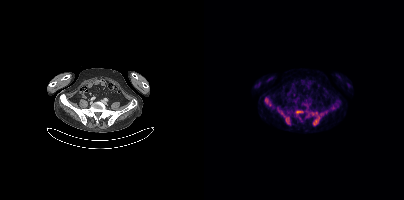
{"modality":"PSMA PET/CT","view":"axial","tracer":"18F-PSMA","image_size":[404,200],"boxes_on":"pet_panel","coord_format":"x0,y0,x1,y1","partial":true,"lesion_bboxes":[[311,112,323,125],[281,112,290,124],[265,99,271,106],[295,110,303,114]]}